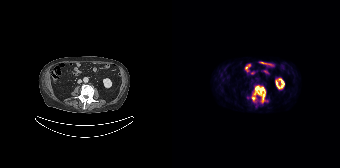
{"modality":"PSMA PET/CT","view":"axial","tracer":"[18F]PSMA-1007","image_size":[340,168],"boxes_on":"pet_panel","coord_format":"x0,y0,x1,y1","lesion_bboxes":[[252,85,265,102]]}